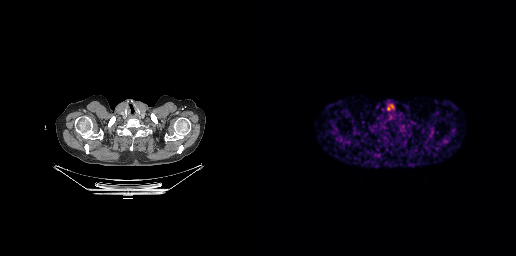
No tumor lesions annotated on this slice.